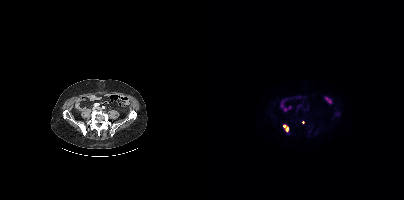
Coordinates are pixels of the whole 404×200 image, on the PET (right) panel. PSMA-avid tumor lesion bounding boxes:
| # | x0 | y0 | x1 | y1 |
|---|---|---|---|---|
| 1 | 283 | 125 | 288 | 131 |
Small PSMA-avid focus (2 to 4 PET voxels across) near (center x, center y): (303, 122).
Paired axial CT (left) and PSMA PET (right), [18F]PSMA-1007 tracer. Acquired on Siemens Biograph mCT Flow 20. PET matrix 200×200, 4.1 mm in-plane voxel size.